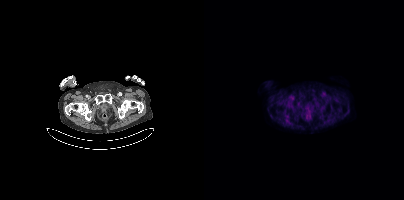
No PSMA-avid tumor lesions on this slice. Two-panel axial: CT | PSMA PET, [18F]PSMA-1007 tracer. Acquired on Siemens Biograph mCT Flow 20. PET matrix 200×200, 4.1 mm in-plane voxel size.